Two-panel axial: CT | PSMA PET, 68Ga tracer.
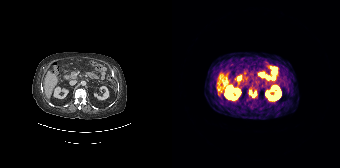
Coordinates are pixels of the whole 340×168 image, on the PET (right) panel. PSMA-avid tumor lesion bounding box (x0, y0)-(x1, y1): (249, 90)-(256, 97).